modality: PSMA PET/CT | tracer: 18F-PSMA | view: axial | PET matrix: 200×200
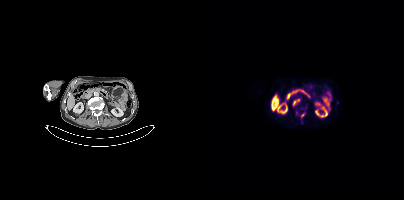
Coordinates are pixels of the whole 404×200 image, on the PET (right) panel. PSMA-avid tumor lesion bounding box (x0,y0,x1,y1): [293,99,299,105]. Small PSMA-avid foci (2 to 4 PET voxels across) near (center x, center y): (302, 115) (296, 112).